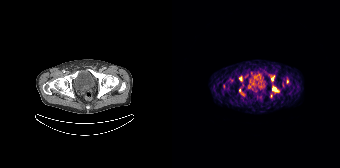
Coordinates are pixels of the whole 340×168 image, on the PET (right) panel. (showing 5 of 10 foci) PSMA-avid tumor lesion bounding boxes (x0, y0)-(x1, y1): (272, 86)-(279, 91); (239, 76)-(242, 81); (239, 88)-(242, 93); (286, 78)-(288, 83); (271, 76)-(274, 80).